Left: CT. Right: PSMA PET, same axial level, 18F-PSMA tracer. Slice 54 of 401.
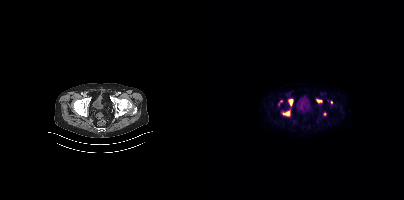
Coordinates are pixels of the whole 404×200 image, on the PET (right) panel. PSMA-avid tumor lesion bounding boxes (partial; 1 more focus not listed):
| # | x0 | y0 | x1 | y1 |
|---|---|---|---|---|
| 1 | 288 | 99 | 293 | 105 |
| 2 | 283 | 111 | 289 | 115 |
| 3 | 316 | 99 | 322 | 102 |
Small PSMA-avid foci (2 to 4 PET voxels across) near (center x, center y): (331, 102); (324, 113).